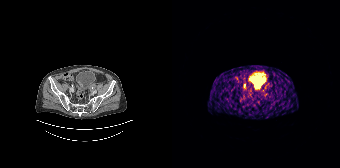
{"modality":"PSMA PET/CT","view":"axial","tracer":"68Ga","image_size":[340,168],"boxes_on":"pet_panel","coord_format":"x0,y0,x1,y1","lesion_bboxes":[],"small_foci_centers":[[244,85]]}